- Left: CT. Right: PSMA PET, same axial level, 18F tracer
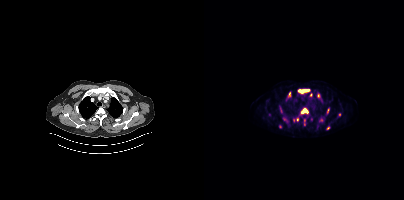
Findings: Coordinates are pixels of the whole 404×200 image, on the PET (right) panel. (showing 8 of 11 foci) PSMA-avid tumor lesion bounding boxes (x1, y1, x2, y2): x1=298 y1=89 x2=309 y2=93 | x1=301 y1=109 x2=307 y2=113 | x1=304 y1=119 x2=305 y2=125 | x1=327 y1=109 x2=329 y2=113. Small PSMA-avid foci (2 to 4 PET voxels across) near (center x, center y): (318, 95) | (289, 94) | (328, 128) | (297, 119).